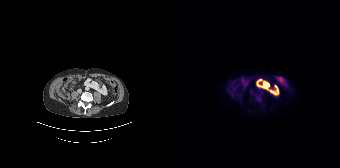
No PSMA-avid tumor lesions on this slice. Left: CT. Right: PSMA PET, same axial level, 18F tracer. Acquired on Siemens Biograph 64-4R TruePoint. Slice position z = -1455 mm. PET matrix 168×168, 4.1 mm in-plane voxel size.